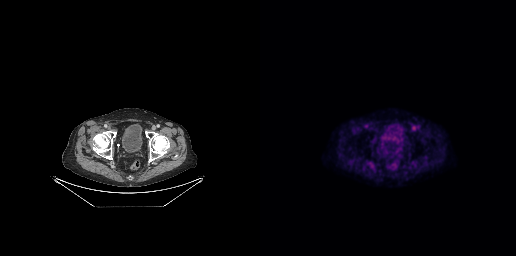
No PSMA-avid tumor lesions on this slice.